Left: CT. Right: PSMA PET, same axial level, 18F tracer. Acquired on Siemens Biograph mCT Flow 20.
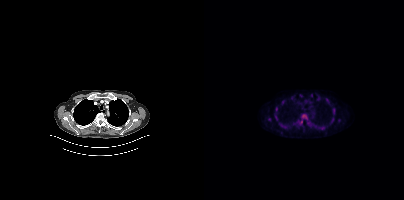
Coordinates are pixels of the whole 404×200 image, on the PET (right) panel. PSMA-avid tumor lesion bounding box (x1, y1, x2, y2): x1=333 y1=109 x2=334 y2=113. Small PSMA-avid foci (2 to 4 PET voxels across) near (center x, center y): (276, 117) | (276, 108) | (269, 119) | (282, 102) | (332, 118).